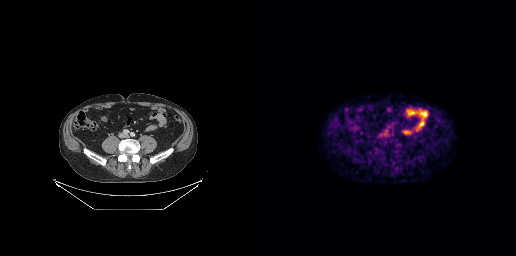
No tumor lesions annotated on this slice.